Left: CT. Right: PSMA PET, same axial level, 18F tracer. PET matrix 200×200, 4.1 mm in-plane voxel size. Face de-identified by blanking a block of the head.
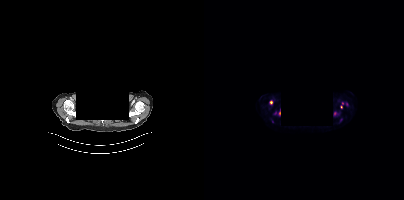
Coordinates are pixels of the whole 404×200 image, on the PET (right) panel. (showing 4 of 5 foci) PSMA-avid tumor lesion bounding box (x1, y1, x2, y2): x1=340 y1=103 x2=343 y2=108. Small PSMA-avid foci (2 to 4 PET voxels across) near (center x, center y): (271, 102); (335, 113); (279, 112).